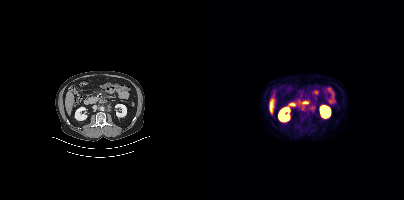
Technique: Paired axial CT (left) and PSMA PET (right), 18F tracer. PET matrix 200×200, 4.1 mm in-plane voxel size.
Findings: Coordinates are pixels of the whole 404×200 image, on the PET (right) panel. Small PSMA-avid focus (2 to 4 PET voxels across) near (center x, center y): (311, 109).